Paired axial CT (left) and PSMA PET (right), 68Ga tracer. Slice position z = -1071 mm.
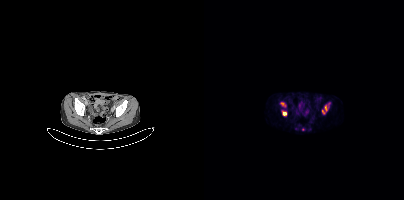
Coordinates are pixels of the whole 404×200 image, on the PET (right) panel. (showing 4 of 5 foci) PSMA-avid tumor lesion bounding boxes (x0, y0)-(x1, y1): (322, 103)-(330, 114) | (280, 102)-(285, 106). Small PSMA-avid foci (2 to 4 PET voxels across) near (center x, center y): (284, 113) | (295, 128).